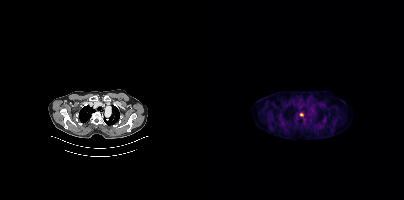
{"image_size":[404,200],"boxes_on":"pet_panel","coord_format":"x0,y0,x1,y1","lesion_bboxes":[],"small_foci_centers":[[301,114]],"modality":"PSMA PET/CT","view":"axial","tracer":"18F"}